Two-panel axial: CT | PSMA PET, [68Ga]Ga-PSMA-11 tracer. Slice position z = -1384 mm.
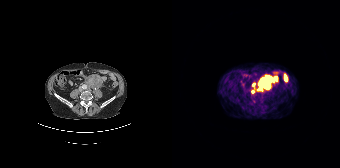
Coordinates are pixels of the whole 340×168 image, on the PET (right) panel. PSMA-avid tumor lesion bounding boxes:
| # | x0 | y0 | x1 | y1 |
|---|---|---|---|---|
| 1 | 259 | 75 | 273 | 90 |
Small PSMA-avid foci (2 to 4 PET voxels across) near (center x, center y): (253, 84); (252, 91).